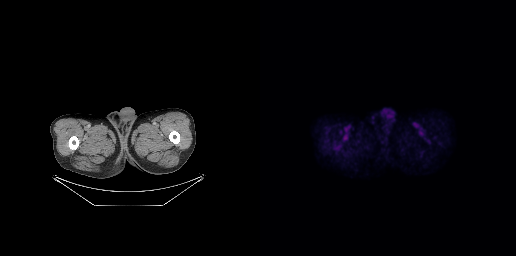
Findings: No tumor lesions annotated on this slice.
Technique: Paired axial CT (left) and PSMA PET (right), [18F]PSMA-1007 tracer. slice position z = -835 mm.